Left: CT. Right: PSMA PET, same axial level, 18F-PSMA tracer.
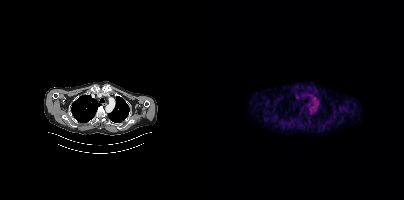
Negative for PSMA-avid disease on this slice.